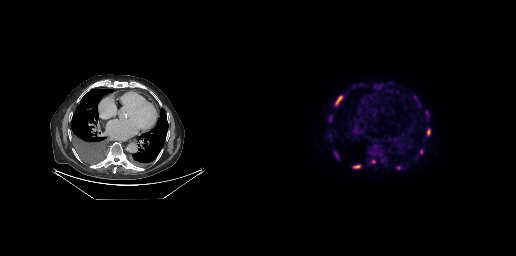
Findings: Coordinates are pixels of the whole 516×256 image, on the PET (right) panel. (showing 10 of 11 foci) PSMA-avid tumor lesion bounding boxes (x1, y1, x2, y2): x1=335 y1=95 x2=342 y2=105 | x1=353 y1=165 x2=360 y2=168 | x1=427 y1=129 x2=430 y2=135 | x1=328 y1=114 x2=333 y2=118 | x1=334 y1=152 x2=338 y2=156. Small PSMA-avid foci (2 to 4 PET voxels across) near (center x, center y): (398, 167) | (373, 161) | (377, 86) | (414, 97) | (421, 151).
- Left: CT. Right: PSMA PET, same axial level, 18F tracer